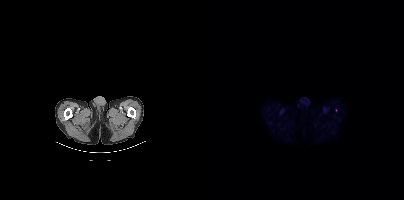
{"modality":"PSMA PET/CT","view":"axial","tracer":"[18F]PSMA-1007","image_size":[404,200],"boxes_on":"pet_panel","coord_format":"x0,y0,x1,y1","partial":true,"lesion_bboxes":[]}